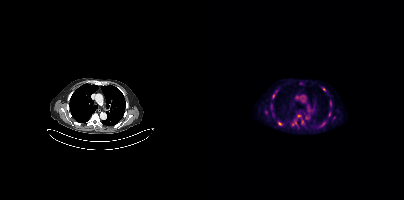
Paired axial CT (left) and PSMA PET (right), 18F tracer. PET matrix 200×200, 4.1 mm in-plane voxel size. Coordinates are pixels of the whole 404×200 image, on the PET (right) panel. (showing 7 of 10 foci) PSMA-avid tumor lesion bounding box (x1, y1, x2, y2): x1=271 y1=104 x2=272 y2=108. Small PSMA-avid foci (2 to 4 PET voxels across) near (center x, center y): (279, 123) | (324, 89) | (329, 114) | (273, 96) | (298, 115) | (323, 123).